- Paired axial CT (left) and PSMA PET (right), 18F-PSMA tracer
- acquired on Siemens Biograph mCT Flow 20
- slice position z = -1026 mm
- PET matrix 200×200, 4.1 mm in-plane voxel size
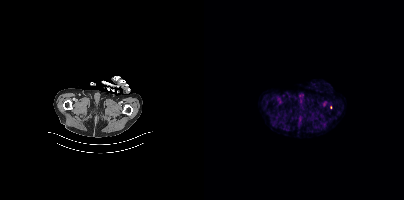
Findings: Coordinates are pixels of the whole 404×200 image, on the PET (right) panel. Small PSMA-avid focus (2 to 4 PET voxels across) near (center x, center y): (330, 107).